Technique: Left: CT. Right: PSMA PET, same axial level, [18F]PSMA-1007 tracer. slice position z = -1171 mm.
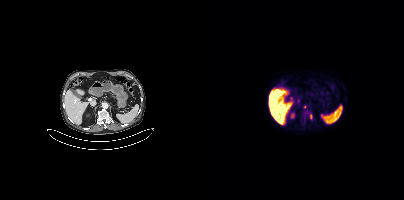
Findings: Coordinates are pixels of the whole 404×200 image, on the PET (right) panel. PSMA-avid tumor lesion bounding box (x0, y0)-(x1, y1): (309, 113)-(312, 118). Small PSMA-avid foci (2 to 4 PET voxels across) near (center x, center y): (305, 112) | (305, 106).